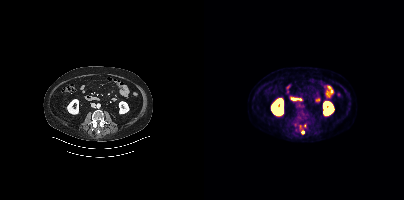
Only PSMA-avid lesion pieces thinner than 2 PET voxels on this slice (not listed).